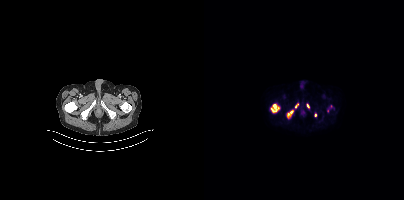
Coordinates are pixels of the whole 404×200 image, on the PET (right) panel. (showing 6 of 7 foci) PSMA-avid tumor lesion bounding boxes (x1, y1, x2, y2): x1=271 y1=104 x2=279 y2=112 / x1=287 y1=110 x2=293 y2=118 / x1=295 y1=103 x2=298 y2=107. Small PSMA-avid foci (2 to 4 PET voxels across) near (center x, center y): (315, 114) / (308, 105) / (327, 110).